Technique: Paired axial CT (left) and PSMA PET (right), 18F-PSMA tracer. acquired on Siemens Biograph mCT Flow 20.
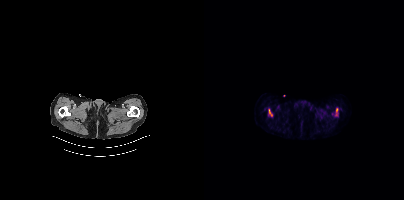
Findings: Coordinates are pixels of the whole 404×200 image, on the PET (right) panel. PSMA-avid tumor lesion bounding boxes (x1, y1, x2, y2): x1=269 y1=109 x2=272 y2=116 / x1=336 y1=108 x2=337 y2=112. Small PSMA-avid focus (2 to 4 PET voxels across) near (center x, center y): (336, 114).